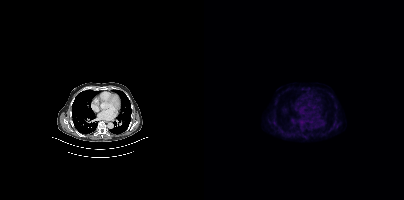
{"image_size":[404,200],"boxes_on":"pet_panel","coord_format":"x0,y0,x1,y1","psma_avid_lesions":false,"modality":"PSMA PET/CT","view":"axial","tracer":"18F"}